- Two-panel axial: CT | PSMA PET, 18F-PSMA tracer
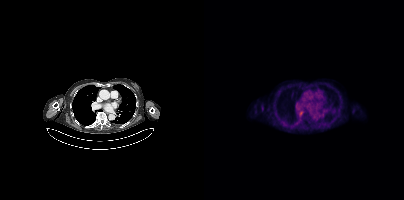
Findings: This slice has no annotated PSMA-avid lesion.